Paired axial CT (left) and PSMA PET (right), [68Ga]Ga-PSMA-11 tracer. Acquired on Siemens Biograph mCT Flow 20. Slice 403 of 409. Face de-identified by blanking a block of the head.
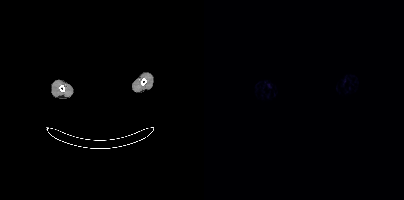
This slice has no annotated PSMA-avid lesion.